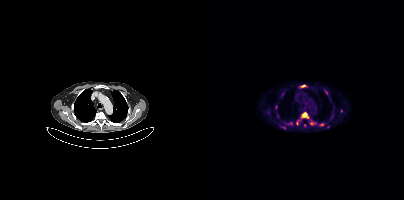
{"image_size":[404,200],"boxes_on":"pet_panel","coord_format":"x0,y0,x1,y1","partial":true,"lesion_bboxes":[[301,112,308,118],[301,85,305,87]],"small_foci_centers":[[326,92],[311,123]],"modality":"PSMA PET/CT","view":"axial","tracer":"[18F]PSMA-1007"}